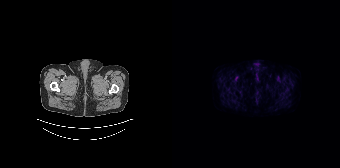
{"image_size":[340,168],"boxes_on":"pet_panel","coord_format":"x0,y0,x1,y1","psma_avid_lesions":false,"modality":"PSMA PET/CT","view":"axial","tracer":"18F-PSMA"}